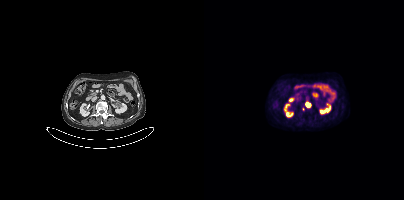
{"modality":"PSMA PET/CT","view":"axial","tracer":"[18F]PSMA-1007","image_size":[404,200],"boxes_on":"pet_panel","coord_format":"x0,y0,x1,y1","lesion_bboxes":[[306,102,310,107]],"small_foci_centers":[[303,109]]}